Paired axial CT (left) and PSMA PET (right), 68Ga-PSMA tracer. Slice position z = -262 mm.
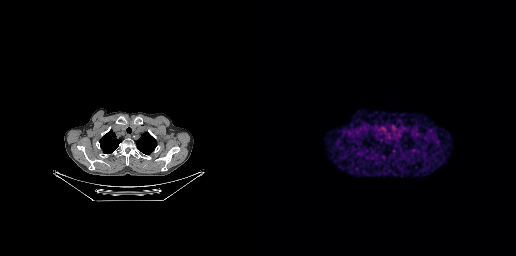
No PSMA-avid tumor lesions on this slice.